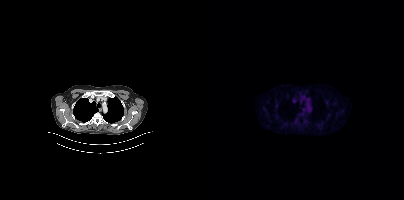
This slice has no annotated PSMA-avid lesion.